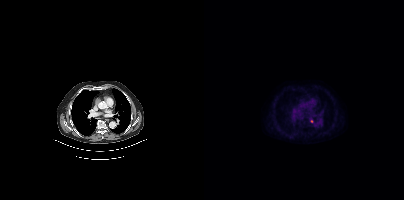
{"image_size":[404,200],"boxes_on":"pet_panel","coord_format":"x0,y0,x1,y1","lesion_bboxes":[],"small_foci_centers":[[311,121]],"modality":"PSMA PET/CT","view":"axial","tracer":"[18F]PSMA-1007"}